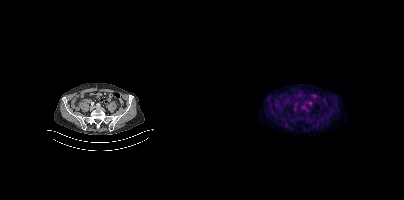
Technique: Left: CT. Right: PSMA PET, same axial level, [18F]PSMA-1007 tracer. slice 126 of 407. PET matrix 200×200, 4.1 mm in-plane voxel size.
Findings: No tumor lesions annotated on this slice.